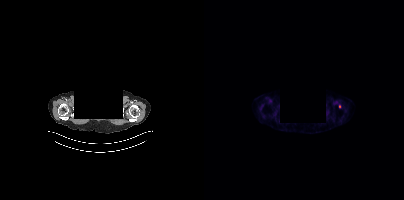
Coordinates are pixels of the whole 404×200 image, on the PET (right) panel. Small PSMA-avid focus (2 to 4 PET voxels across) near (center x, center y): (339, 106). An anonymization step blacked out a rectangle over the head in this scan. Two-panel axial: CT | PSMA PET, 18F tracer. PET matrix 200×200, 4.1 mm in-plane voxel size.